Paired axial CT (left) and PSMA PET (right), 68Ga tracer. PET matrix 168×168, 4.1 mm in-plane voxel size.
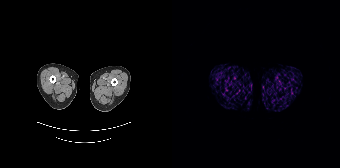
No tumor lesions annotated on this slice.